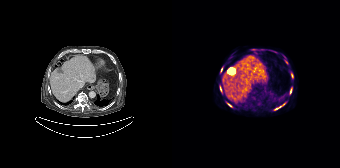
Coordinates are pixels of the whole 340×168 image, on the PET (right) panel. PSMA-avid tumor lesion bounding boxes (x0,y0,x1,y1): [274,103,285,110] [220,86,222,92] [291,73,293,77] [290,88,291,93]. Small PSMA-avid foci (2 to 4 PET voxels across) near (center x, center y): (221, 69) (229, 105) (286, 62).